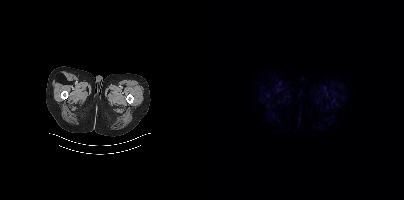
{"modality":"PSMA PET/CT","view":"axial","tracer":"[18F]PSMA-1007","image_size":[404,200],"boxes_on":"pet_panel","coord_format":"x0,y0,x1,y1","psma_avid_lesions":false}